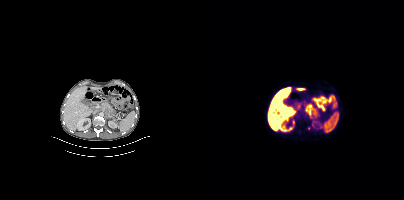
Coordinates are pixels of the whole 404×200 image, on the PET (right) panel. PSMA-avid tumor lesion bounding box (x0, y0)-(x1, y1): (305, 104)-(317, 117). Small PSMA-avid focus (2 to 4 PET voxels across) near (center x, center y): (309, 128).